Technique: Two-panel axial: CT | PSMA PET, 18F tracer. acquired on Siemens Biograph mCT Flow 20. PET matrix 200×200, 4.1 mm in-plane voxel size.
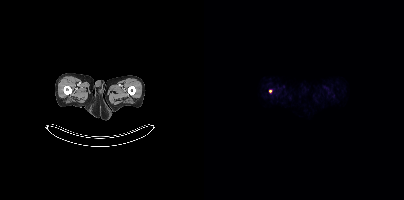
Findings: Coordinates are pixels of the whole 404×200 image, on the PET (right) panel. Small PSMA-avid focus (2 to 4 PET voxels across) near (center x, center y): (270, 91).